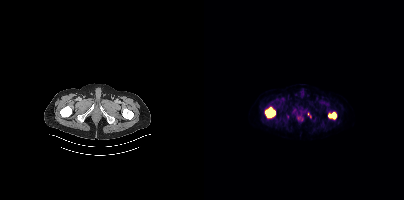
Two-panel axial: CT | PSMA PET, [18F]PSMA-1007 tracer. Acquired on Siemens Biograph mCT Flow 20. Coordinates are pixels of the whole 404×200 image, on the PET (right) panel. PSMA-avid tumor lesion bounding boxes (x0, y0)-(x1, y1): (265, 107)-(275, 117) / (328, 112)-(336, 118).